modality: PSMA PET/CT | tracer: 18F | view: axial
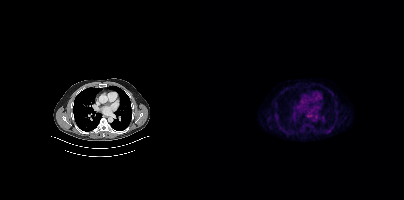
Negative for PSMA-avid disease on this slice.